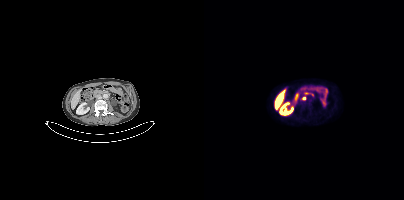
{"modality":"PSMA PET/CT","view":"axial","tracer":"18F","image_size":[404,200],"boxes_on":"pet_panel","coord_format":"x0,y0,x1,y1","lesion_bboxes":[],"small_foci_centers":[[304,98]]}